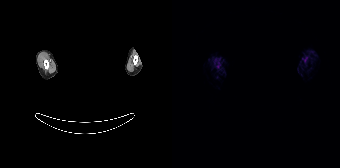
- Two-panel axial: CT | PSMA PET, 68Ga tracer
- slice 187 of 195
- PET matrix 168×168, 4.1 mm in-plane voxel size
- the head region is masked for de-identification
Findings: This slice has no annotated PSMA-avid lesion.